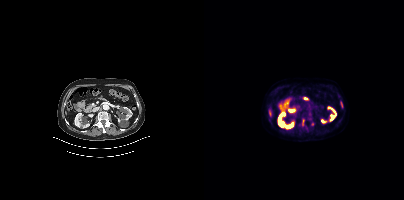
{"modality":"PSMA PET/CT","view":"axial","tracer":"[18F]PSMA-1007","image_size":[404,200],"boxes_on":"pet_panel","coord_format":"x0,y0,x1,y1","partial":true,"lesion_bboxes":[[341,102,343,107]],"small_foci_centers":[[312,124],[302,125],[303,120]]}